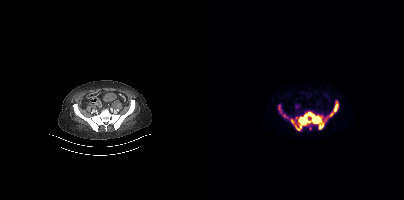
Findings: Coordinates are pixels of the whole 404×200 image, on the PET (right) panel. PSMA-avid tumor lesion bounding boxes (x1, y1, x2, y2): x1=290 y1=100 x2=338 y2=130 / x1=278 y1=104 x2=282 y2=113 / x1=283 y1=114 x2=288 y2=119.
Technique: Left: CT. Right: PSMA PET, same axial level, [68Ga]Ga-PSMA-11 tracer. PET matrix 200×200, 4.1 mm in-plane voxel size.